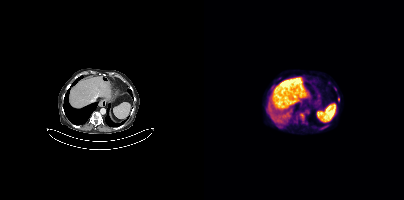
Paired axial CT (left) and PSMA PET (right), 18F tracer. Slice 205 of 373. PET matrix 200×200, 4.1 mm in-plane voxel size.
Coordinates are pixels of the whole 404×200 image, on the PET (right) panel. PSMA-avid tumor lesion bounding boxes:
| # | x0 | y0 | x1 | y1 |
|---|---|---|---|---|
| 1 | 300 | 113 | 304 | 120 |
Small PSMA-avid focus (2 to 4 PET voxels across) near (center x, center y): (338, 100).